modality: PSMA PET/CT | tracer: 18F-PSMA | view: axial
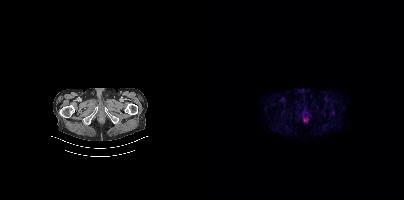
Negative for PSMA-avid disease on this slice.